Left: CT. Right: PSMA PET, same axial level, [18F]PSMA-1007 tracer. Slice position z = -654 mm.
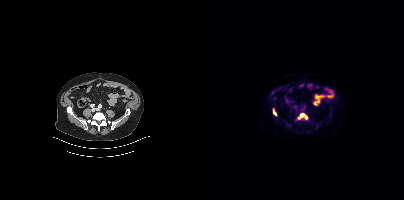
Coordinates are pixels of the whole 404×200 image, on the PET (right) panel. PSMA-avid tumor lesion bounding boxes (x0, y0)-(x1, y1): (298, 113)-(307, 119); (273, 111)-(276, 115).